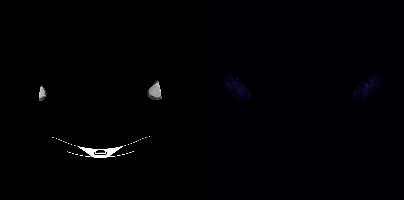
No tumor lesions annotated on this slice.
modality: PSMA PET/CT | tracer: 18F-PSMA | view: axial | PET matrix: 200×200 | deidentification: rectangular block over head set to black